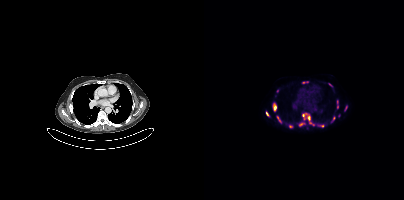
Technique: Two-panel axial: CT | PSMA PET, 18F-PSMA tracer. slice 279 of 407. PET matrix 200×200, 4.1 mm in-plane voxel size.
Findings: Coordinates are pixels of the whole 404×200 image, on the PET (right) panel. (showing 14 of 15 foci) PSMA-avid tumor lesion bounding boxes (x0,y0,x1,y1): [299,122,303,126] [302,113,307,117] [274,104,276,110] [337,100,338,107] [319,125,323,127] [344,106,347,110] [278,118,281,122] [302,82,307,83]. Small PSMA-avid foci (2 to 4 PET voxels across) near (center x, center y): (290, 126) (267, 113) (333, 118) (277, 90) (309, 118) (310, 122).